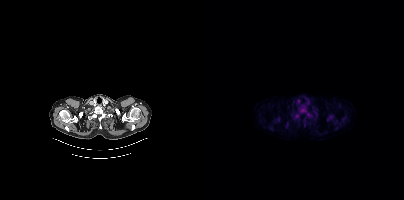
Coordinates are pixels of the whole 404×200 image, on the PET (right) panel. PSMA-avid tumor lesion bounding boxes (x0,y0,x1,y1): [300,109,304,112]; [286,123,287,127]. Two-panel axial: CT | PSMA PET, [18F]PSMA-1007 tracer. Slice position z = -976 mm.